modality: PSMA PET/CT | tracer: 68Ga | view: axial | PET matrix: 168×168
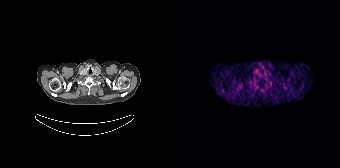
No PSMA-avid tumor lesions on this slice.